Left: CT. Right: PSMA PET, same axial level, 18F-PSMA tracer. Acquired on Siemens Biograph mCT Flow 20. PET matrix 200×200, 4.1 mm in-plane voxel size.
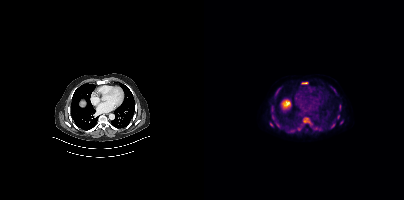
Coordinates are pixels of the whole 404×200 image, on the PET (right) panel. PSMA-avid tumor lesion bounding boxes (x1, y1, x2, y2): x1=303 y1=117 x2=310 y2=124; x1=271 y1=105 x2=274 y2=112; x1=275 y1=121 x2=280 y2=127; x1=272 y1=115 x2=276 y2=119; x1=301 y1=82 x2=307 y2=84; x1=330 y1=86 x2=336 y2=91; x1=331 y1=123 x2=335 y2=128; x1=276 y1=87 x2=280 y2=92; x1=297 y1=127 x2=301 y2=130; x1=339 y1=104 x2=341 y2=109; x1=290 y1=130 x2=294 y2=131. Small PSMA-avid foci (2 to 4 PET voxels across) near (center x, center y): (338, 116); (271, 124); (341, 122).